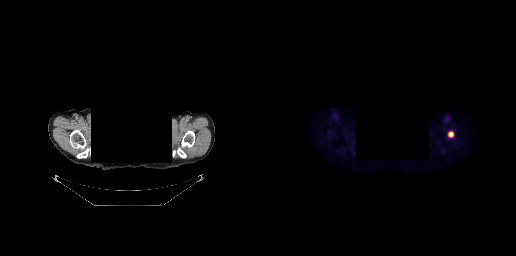
{"modality":"PSMA PET/CT","view":"axial","tracer":"18F","image_size":[516,256],"boxes_on":"pet_panel","coord_format":"x0,y0,x1,y1","deidentification":"privacy mask over head","lesion_bboxes":[[448,132,453,136]]}